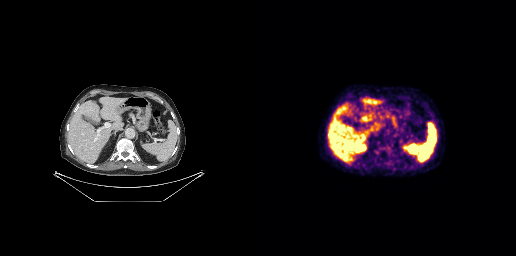
Negative for PSMA-avid disease on this slice. Left: CT. Right: PSMA PET, same axial level, 18F tracer.